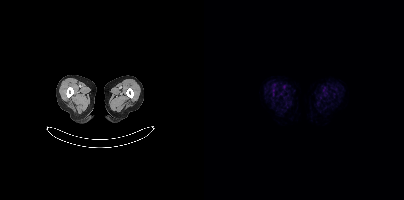
Negative for PSMA-avid disease on this slice.